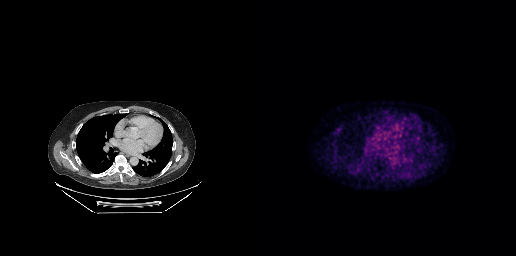
{"modality":"PSMA PET/CT","view":"axial","tracer":"[18F]PSMA-1007","image_size":[516,256],"boxes_on":"pet_panel","coord_format":"x0,y0,x1,y1","psma_avid_lesions":false}